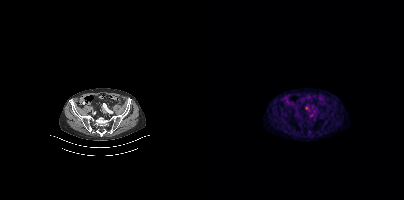
Coordinates are pixels of the whole 404×200 image, on the PET (right) panel. Small PSMA-avid foci (2 to 4 PET voxels across) near (center x, center y): (310, 116); (306, 108); (314, 110).
modality: PSMA PET/CT | tracer: 68Ga | view: axial | PET matrix: 200×200